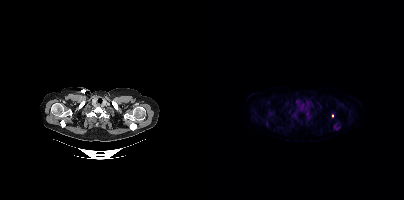
Coordinates are pixels of the whole 404×200 image, on the PET (right) panel. (showing 6 of 7 foci) PSMA-avid tumor lesion bounding boxes (x0,y0,x1,y1): [333,124,339,130], [306,112,311,117], [292,113,296,116]. Small PSMA-avid foci (2 to 4 PET voxels across) near (center x, center y): (267, 124), (270, 114), (332, 115).